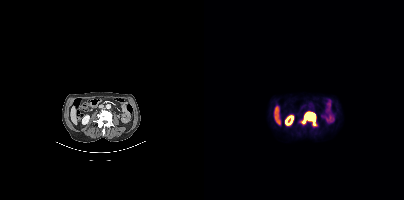
{"modality":"PSMA PET/CT","view":"axial","tracer":"18F","image_size":[404,200],"boxes_on":"pet_panel","coord_format":"x0,y0,x1,y1","lesion_bboxes":[[299,112,316,125]]}